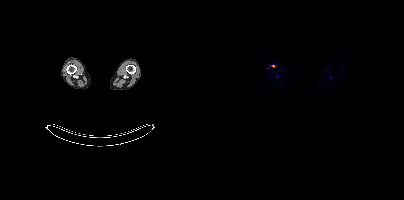
Two-panel axial: CT | PSMA PET, [18F]PSMA-1007 tracer. Coordinates are pixels of the whole 404×200 image, on the PET (right) panel. Small PSMA-avid focus (2 to 4 PET voxels across) near (center x, center y): (273, 65).